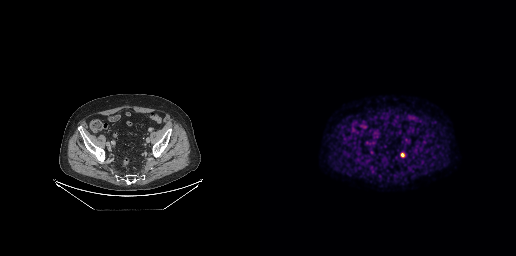
{"modality":"PSMA PET/CT","view":"axial","tracer":"18F-PSMA","image_size":[516,256],"boxes_on":"pet_panel","coord_format":"x0,y0,x1,y1","lesion_bboxes":[],"small_foci_centers":[[402,154]]}